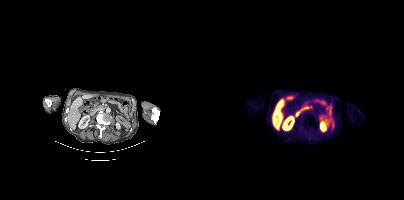
{"image_size":[404,200],"boxes_on":"pet_panel","coord_format":"x0,y0,x1,y1","psma_avid_lesions":false,"modality":"PSMA PET/CT","view":"axial","tracer":"[18F]PSMA-1007"}